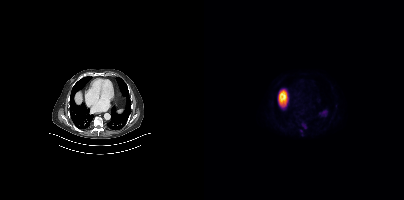
modality: PSMA PET/CT | tracer: [18F]PSMA-1007 | view: axial | PET matrix: 200×200
Coordinates are pixels of the whole 404×200 image, on the PET (right) panel. PSMA-avid tumor lesion bounding boxes (x0, y0)-(x1, y1): (301, 122)-(306, 127) | (299, 129)-(303, 134).